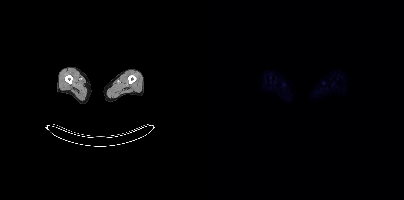
Left: CT. Right: PSMA PET, same axial level, 18F tracer. Acquired on Siemens Biograph mCT Flow 20. PET matrix 200×200, 4.1 mm in-plane voxel size. No tumor lesions annotated on this slice.